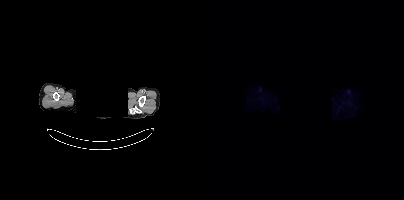
{"modality":"PSMA PET/CT","view":"axial","tracer":"18F-PSMA","image_size":[404,200],"boxes_on":"pet_panel","coord_format":"x0,y0,x1,y1","psma_avid_lesions":false,"de-identification":"head region blacked out before release"}